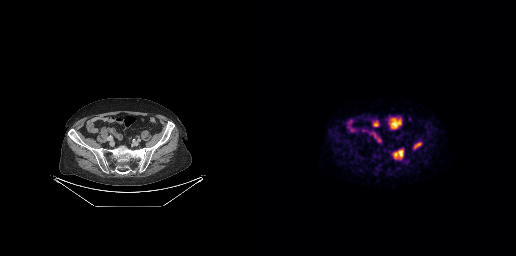
Paired axial CT (left) and PSMA PET (right), 18F tracer. Acquired on GE Discovery 690. Slice position z = -595 mm. PET matrix 256×256, 2.7 mm in-plane voxel size. Coordinates are pixels of the whole 516×256 image, on the PET (right) panel. PSMA-avid tumor lesion bounding boxes (x0,y0,x1,y1): [392,148,403,159] [413,142,421,149].